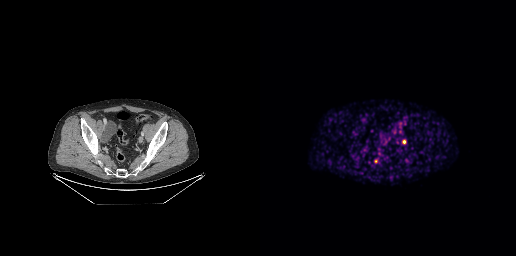
modality: PSMA PET/CT | tracer: [68Ga]Ga-PSMA-11 | view: axial | PET matrix: 256×256
Coordinates are pixels of the whole 516×256 image, on the PET (right) panel. (showing 1 of 2 foci) Small PSMA-avid focus (2 to 4 PET voxels across) near (center x, center y): (375, 160).